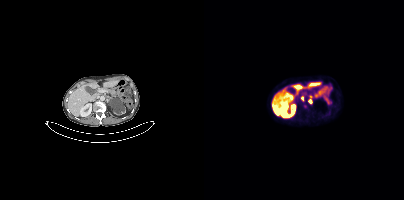
Findings: Coordinates are pixels of the whole 404×200 image, on the PET (right) panel. PSMA-avid tumor lesion bounding box (x1, y1, x2, y2): x1=302 y1=97 x2=304 y2=101. Small PSMA-avid focus (2 to 4 PET voxels across) near (center x, center y): (310, 101).
- Two-panel axial: CT | PSMA PET, [18F]PSMA-1007 tracer
- acquired on Siemens Biograph mCT Flow 20
- slice position z = -236 mm